Technique: Two-panel axial: CT | PSMA PET, 18F tracer. acquired on Siemens Biograph mCT Flow 20. PET matrix 200×200, 4.1 mm in-plane voxel size.
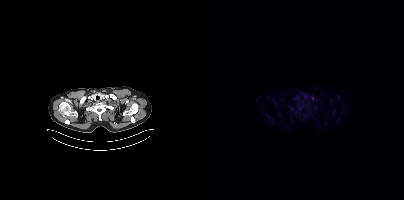
Findings: Only PSMA-avid lesion pieces thinner than 2 PET voxels on this slice (not listed).